Technique: Two-panel axial: CT | PSMA PET, 18F-PSMA tracer.
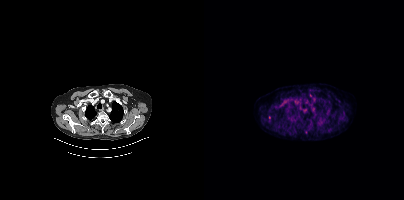
Findings: Coordinates are pixels of the whole 404×200 image, on the PET (right) panel. Small PSMA-avid focus (2 to 4 PET voxels across) near (center x, center y): (269, 117).